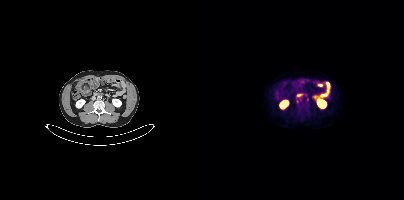
Two-panel axial: CT | PSMA PET, 18F-PSMA tracer. Acquired on Siemens Biograph mCT Flow 20. PET matrix 200×200, 4.1 mm in-plane voxel size. Coordinates are pixels of the whole 404×200 image, on the PET (right) panel. (showing 1 of 2 foci) Small PSMA-avid focus (2 to 4 PET voxels across) near (center x, center y): (307, 99).